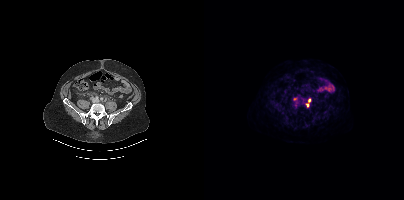
{"modality":"PSMA PET/CT","view":"axial","tracer":"18F","image_size":[404,200],"boxes_on":"pet_panel","coord_format":"x0,y0,x1,y1","lesion_bboxes":[[306,99,310,106]],"small_foci_centers":[[294,99]]}